modality: PSMA PET/CT | tracer: 18F-PSMA | view: axial
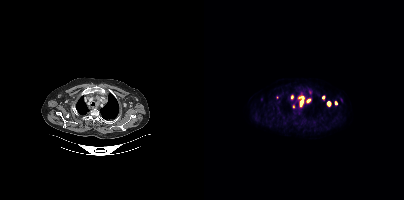
Coordinates are pixels of the whole 404×200 image, on the PET (right) panel. (showing 7 of 8 foci) PSMA-avid tumor lesion bounding boxes (x1, y1, x2, y2): x1=298 y1=95 x2=304 y2=107 / x1=306 y1=98 x2=310 y2=103 / x1=327 y1=101 x2=330 y2=106 / x1=291 y1=95 x2=293 y2=99. Small PSMA-avid foci (2 to 4 PET voxels across) near (center x, center y): (323, 97) / (336, 102) / (293, 106).